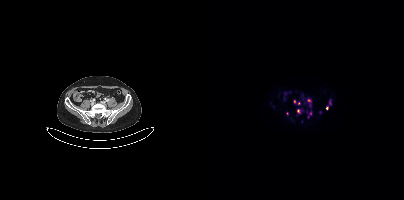
{"image_size":[404,200],"boxes_on":"pet_panel","coord_format":"x0,y0,x1,y1","partial":true,"lesion_bboxes":[[307,99,311,102]],"small_foci_centers":[[287,113],[294,101],[298,103],[298,111],[330,103]],"modality":"PSMA PET/CT","view":"axial","tracer":"68Ga-PSMA"}